Paired axial CT (left) and PSMA PET (right), 18F tracer. PET matrix 256×256, 2.7 mm in-plane voxel size.
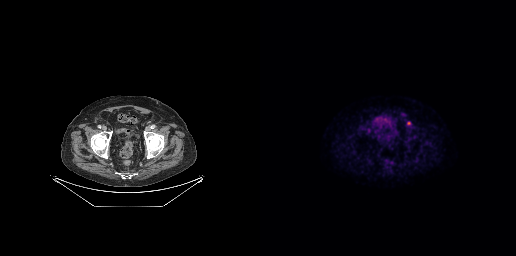
Coordinates are pixels of the whole 516×256 image, on the PET (right) panel. Small PSMA-avid focus (2 to 4 PET voxels across) near (center x, center y): (408, 123).